- Left: CT. Right: PSMA PET, same axial level, [68Ga]Ga-PSMA-11 tracer
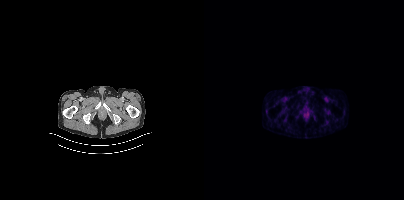
Findings: No tumor lesions annotated on this slice.